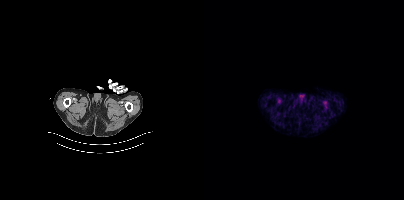
This slice has no annotated PSMA-avid lesion. Left: CT. Right: PSMA PET, same axial level, [18F]PSMA-1007 tracer. Acquired on Siemens Biograph mCT Flow 20.